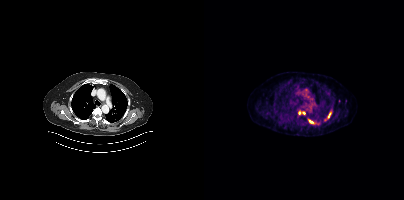
Coordinates are pixels of the whole 404×200 image, on the PET (right) panel. (showing 3 of 4 foci) PSMA-avid tumor lesion bounding boxes (x0, y0)-(x1, y1): (324, 111)-(331, 120) / (298, 111)-(305, 114) / (308, 119)-(314, 123).